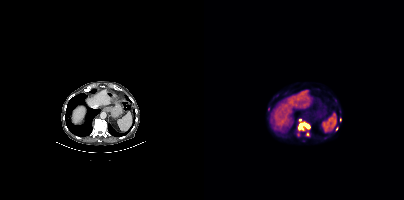
modality: PSMA PET/CT | tracer: 18F | view: axial
Coordinates are pixels of the whole 404×200 image, on the PET (right) panel. PSMA-avid tumor lesion bounding boxes (x1, y1, x2, y2): x1=298 y1=119 x2=309 y2=130 / x1=306 y1=132 x2=309 y2=136. Small PSMA-avid foci (2 to 4 PET voxels across) near (center x, center y): (298, 134) / (268, 108) / (340, 120) / (336, 129).